Two-panel axial: CT | PSMA PET, 18F tracer. Slice 219 of 423. PET matrix 200×200, 4.1 mm in-plane voxel size.
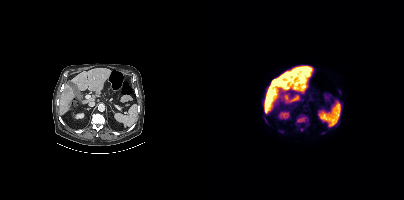
Coordinates are pixels of the whole 404×200 image, on the PET (right) panel. PSMA-avid tumor lesion bounding boxes (partial; 1 more focus not listed):
| # | x0 | y0 | x1 | y1 |
|---|---|---|---|---|
| 1 | 295 | 114 | 309 | 126 |
| 2 | 264 | 117 | 267 | 122 |
Small PSMA-avid focus (2 to 4 PET voxels across) near (center x, center y): (301, 129).